Technique: Paired axial CT (left) and PSMA PET (right), [18F]PSMA-1007 tracer. acquired on Siemens Biograph mCT Flow 20. PET matrix 200×200, 4.1 mm in-plane voxel size.
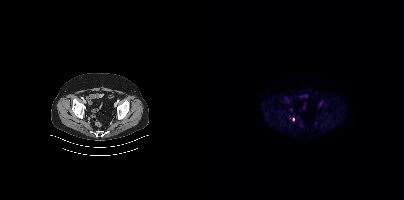
Findings: Coordinates are pixels of the whole 404×200 image, on the PET (right) panel. Small PSMA-avid focus (2 to 4 PET voxels across) near (center x, center y): (293, 119).